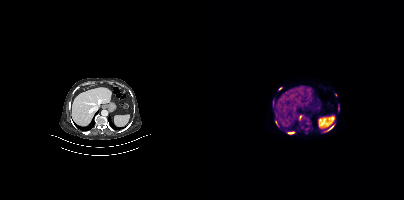
Coordinates are pixels of the whole 404×200 image, on the PET (right) panel. (showing 8 of 9 foci) PSMA-avid tumor lesion bounding boxes (x0, y0)-(x1, y1): (322, 127)-(332, 132) | (287, 131)-(294, 134) | (299, 115)-(302, 120) | (275, 120)-(278, 125). Small PSMA-avid foci (2 to 4 PET voxels across) near (center x, center y): (280, 88) | (273, 101) | (338, 109) | (333, 125).